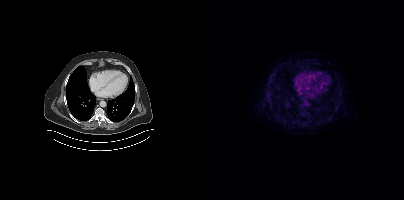
Technique: Paired axial CT (left) and PSMA PET (right), 18F-PSMA tracer. slice 279 of 435. PET matrix 200×200, 4.1 mm in-plane voxel size.
Findings: No PSMA-avid tumor lesions on this slice.